Technique: Two-panel axial: CT | PSMA PET, 18F-PSMA tracer. slice position z = -1524 mm.
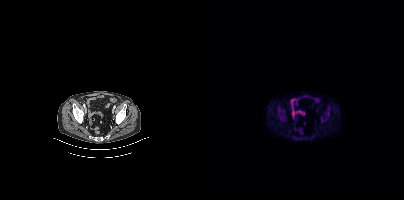
Findings: Coordinates are pixels of the whole 404×200 image, on the PET (right) panel. PSMA-avid tumor lesion bounding box (x1, y1, x2, y2): x1=321 y1=117 x2=327 y2=122.